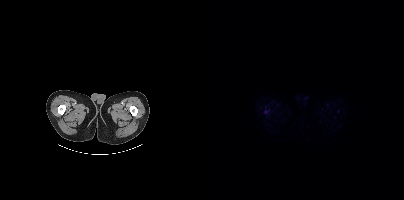
Two-panel axial: CT | PSMA PET, 18F tracer. Slice position z = -1124 mm. PET matrix 200×200, 4.1 mm in-plane voxel size. Coordinates are pixels of the whole 404×200 image, on the PET (right) panel. Small PSMA-avid focus (2 to 4 PET voxels across) near (center x, center y): (265, 111).